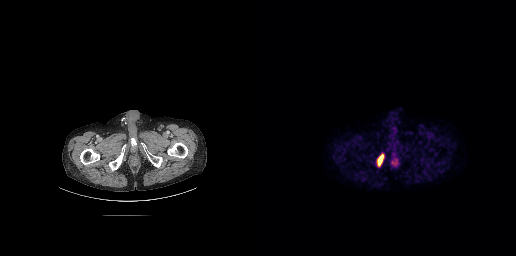
- Two-panel axial: CT | PSMA PET, [18F]PSMA-1007 tracer
Findings: Coordinates are pixels of the whole 516×256 image, on the PET (right) panel. PSMA-avid tumor lesion bounding boxes (x1, y1, x2, y2): x1=390 y1=155 x2=399 y2=167 / x1=376 y1=154 x2=384 y2=166.